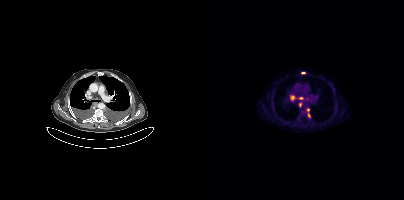
Coordinates are pixels of the whole 404×200 image, on the PET (right) panel. PSMA-avid tumor lesion bounding boxes (x0, y0)-(x1, y1): (290, 95)-(295, 100); (307, 109)-(309, 117); (301, 72)-(305, 73). Small PSMA-avid foci (2 to 4 PET voxels across) near (center x, center y): (300, 98); (300, 104).